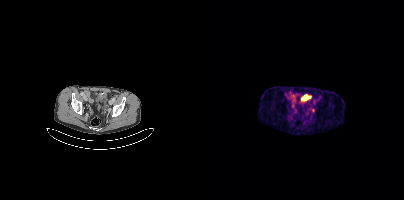
modality: PSMA PET/CT | tracer: [68Ga]Ga-PSMA-11 | view: axial
Coordinates are pixels of the whole 404×200 image, on the PET (right) panel. Small PSMA-avid focus (2 to 4 PET voxels across) near (center x, center y): (313, 110).